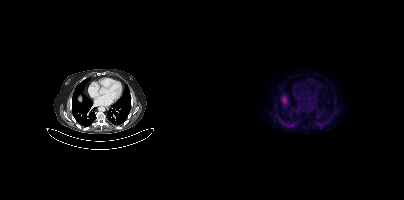
{"modality":"PSMA PET/CT","view":"axial","tracer":"[18F]PSMA-1007","image_size":[404,200],"boxes_on":"pet_panel","coord_format":"x0,y0,x1,y1","psma_avid_lesions":false}